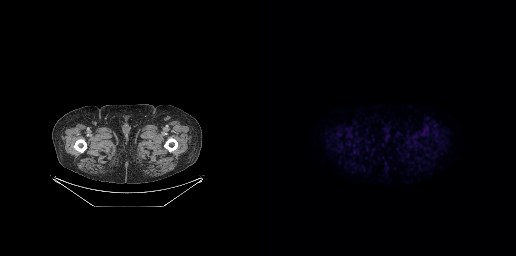
This slice has no annotated PSMA-avid lesion.
modality: PSMA PET/CT | tracer: 18F | view: axial